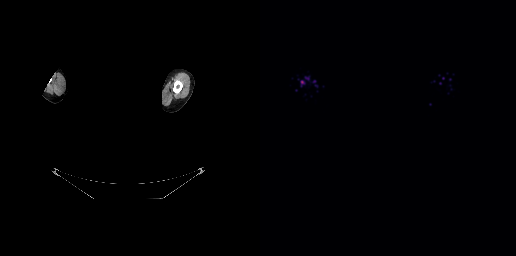
redaction: privacy mask over head | modality: PSMA PET/CT | tracer: 18F-PSMA | view: axial | PET matrix: 256×256
No PSMA-avid tumor lesions on this slice.